- Paired axial CT (left) and PSMA PET (right), 18F-PSMA tracer
- PET matrix 200×200, 4.1 mm in-plane voxel size
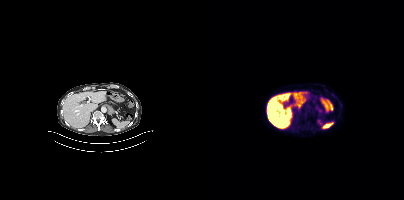
Findings: Only PSMA-avid lesion pieces thinner than 2 PET voxels on this slice (not listed).